Left: CT. Right: PSMA PET, same axial level, 18F-PSMA tracer. Acquired on GE Discovery 690.
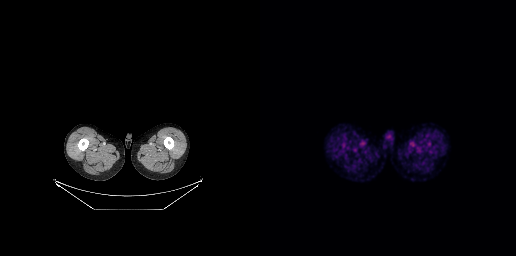
No tumor lesions annotated on this slice.